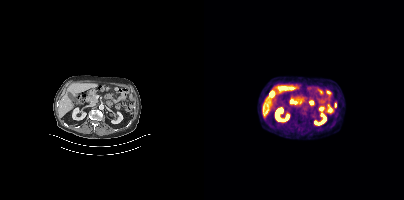
This slice has no annotated PSMA-avid lesion.
modality: PSMA PET/CT | tracer: 18F | view: axial | PET matrix: 200×200